Paired axial CT (left) and PSMA PET (right), 18F tracer. PET matrix 256×256, 2.7 mm in-plane voxel size.
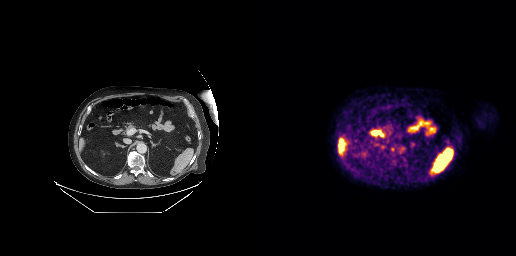
Coordinates are pixels of the whole 516×256 image, on the PET (right) panel. Small PSMA-avid focus (2 to 4 PET voxels across) near (center x, center y): (392, 149).